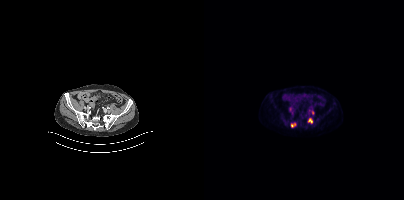
Left: CT. Right: PSMA PET, same axial level, [18F]PSMA-1007 tracer. Slice 115 of 415.
Coordinates are pixels of the whole 404×200 image, on the PET (right) panel. PSMA-avid tumor lesion bounding boxes:
| # | x0 | y0 | x1 | y1 |
|---|---|---|---|---|
| 1 | 308 | 118 | 312 | 123 |
| 2 | 291 | 123 | 295 | 127 |